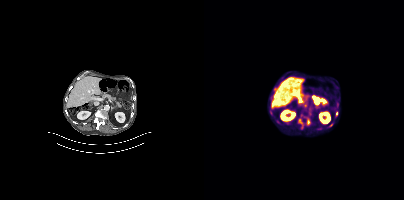
Coordinates are pixels of the whole 404×200 image, on the PET (right) panel. (showing 4 of 5 foci) PSMA-avid tumor lesion bounding box (x1, y1, x2, y2): x1=300 y1=122 x2=306 y2=129. Small PSMA-avid foci (2 to 4 PET voxels across) near (center x, center y): (308, 120); (330, 125); (336, 113).